Technique: Left: CT. Right: PSMA PET, same axial level, 68Ga tracer.
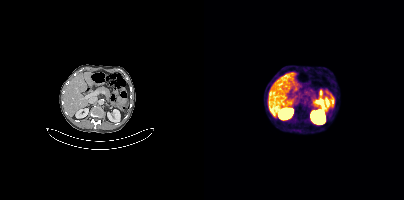
Findings: Negative for PSMA-avid disease on this slice.